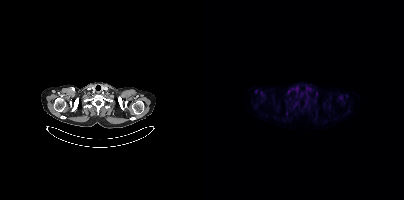
Coordinates are pixels of the whole 404×200 image, on the PET (right) panel. Small PSMA-avid focus (2 to 4 PET voxels across) near (center x, center y): (316, 94).